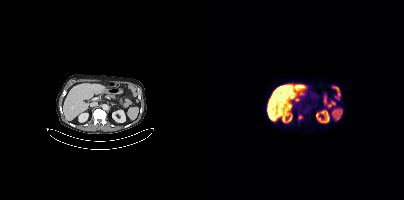
Findings: Coordinates are pixels of the whole 404×200 image, on the PET (right) panel. PSMA-avid tumor lesion bounding box (x1, y1, x2, y2): x1=298 y1=115 x2=302 y2=120.
Technique: Two-panel axial: CT | PSMA PET, 18F tracer. PET matrix 200×200, 4.1 mm in-plane voxel size.